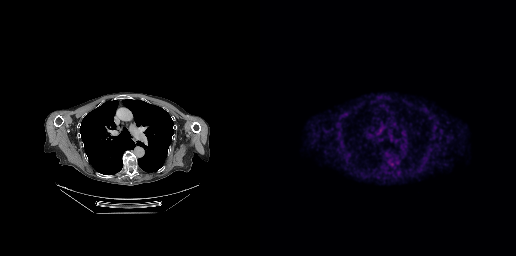
modality: PSMA PET/CT | tracer: [18F]PSMA-1007 | view: axial
Coordinates are pixels of the whole 516×256 image, on the PET (right) panel. PSMA-avid tumor lesion bounding box (x0, y0)-(x1, y1): (381, 125)-(386, 129).